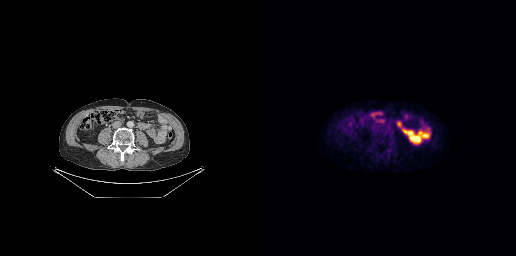
Paired axial CT (left) and PSMA PET (right), [18F]PSMA-1007 tracer. Acquired on GE Discovery 690. This slice has no annotated PSMA-avid lesion.